modality: PSMA PET/CT | tracer: 18F-PSMA | view: axial
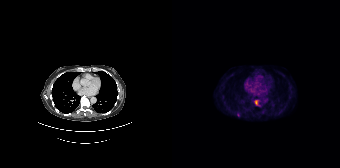
Coordinates are pixels of the whole 340×168 image, on the PET (right) panel. PSMA-avid tumor lesion bounding box (x0,y0,x1,y1): [254,100,259,105]. Small PSMA-avid focus (2 to 4 PET voxels across) near (center x, center y): (238, 114).